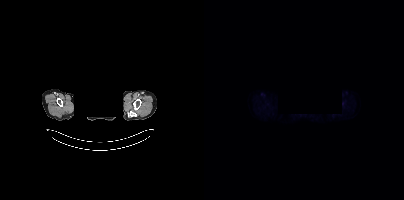
Facial anatomy redacted by setting a rectangular region of the head to black.
No tumor lesions annotated on this slice.